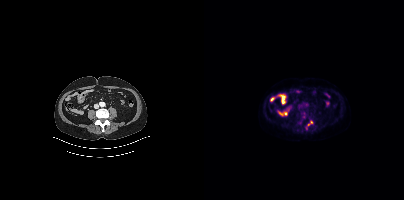
Coordinates are pixels of the whole 404×200 image, on the PET (right) panel. Small PSMA-avid foci (2 to 4 PET voxels across) near (center x, center y): (311, 122); (308, 124). Paired axial CT (left) and PSMA PET (right), [18F]PSMA-1007 tracer. Acquired on Siemens Biograph mCT Flow 20. Slice position z = -1359 mm.